Paired axial CT (left) and PSMA PET (right), 68Ga-PSMA tracer.
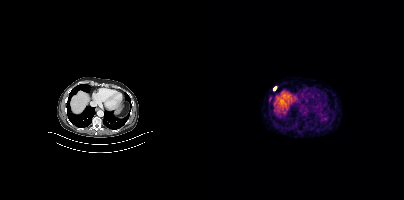
Coordinates are pixels of the whole 404×200 image, on the PET (right) panel. Small PSMA-avid foci (2 to 4 PET voxels across) near (center x, center y): (275, 88) (269, 100).